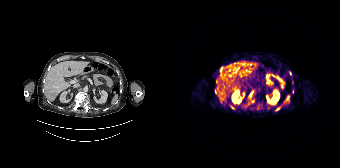
{"modality":"PSMA PET/CT","view":"axial","tracer":"[68Ga]Ga-PSMA-11","image_size":[340,168],"boxes_on":"pet_panel","coord_format":"x0,y0,x1,y1","partial":true,"lesion_bboxes":[[230,105,234,109],[220,67,221,72],[250,91,253,95]],"small_foci_centers":[[277,109],[215,91],[290,73],[258,106]]}